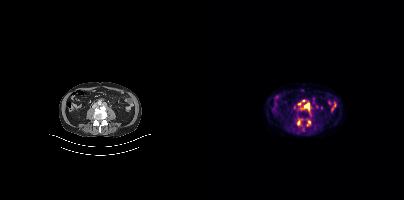
Technique: Left: CT. Right: PSMA PET, same axial level, [18F]PSMA-1007 tracer. acquired on Siemens Biograph mCT Flow 20.
Findings: Coordinates are pixels of the whole 404×200 image, on the PET (right) panel. (showing 3 of 5 foci) PSMA-avid tumor lesion bounding box (x0, y0)-(x1, y1): (305, 103)-(309, 108). Small PSMA-avid foci (2 to 4 PET voxels across) near (center x, center y): (298, 122) / (309, 122).